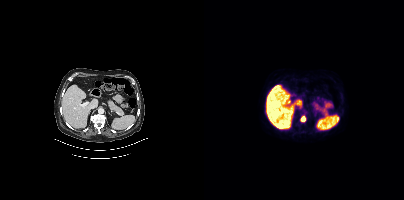
{"modality":"PSMA PET/CT","view":"axial","tracer":"18F","image_size":[404,200],"boxes_on":"pet_panel","coord_format":"x0,y0,x1,y1","lesion_bboxes":[[300,116,305,121]]}